Left: CT. Right: PSMA PET, same axial level, [68Ga]Ga-PSMA-11 tracer.
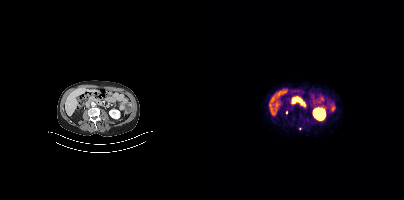
Coordinates are pixels of the whole 404×200 image, on the PET (right) panel. PSMA-avid tumor lesion bounding boxes (partial; 1 more focus not listed):
| # | x0 | y0 | x1 | y1 |
|---|---|---|---|---|
| 1 | 292 | 99 | 296 | 103 |
Small PSMA-avid focus (2 to 4 PET voxels across) near (center x, center y): (299, 128).